Technique: Left: CT. Right: PSMA PET, same axial level, 18F-PSMA tracer. slice position z = -665 mm. PET matrix 200×200, 4.1 mm in-plane voxel size.
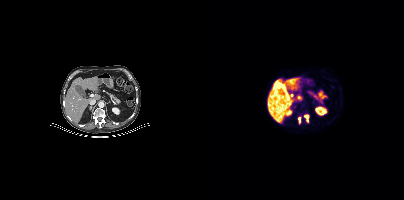
Findings: Coordinates are pixels of the whole 404×200 image, on the PET (right) panel. PSMA-avid tumor lesion bounding boxes (x0, y0)-(x1, y1): (305, 115)-(308, 122); (299, 118)-(300, 123).